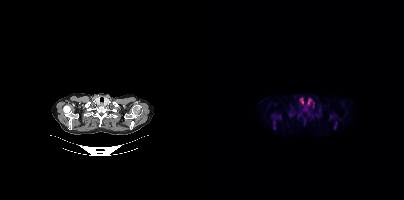
Coordinates are pixels of the whole 404×200 image, on the PET (right) panel. PSMA-avid tumor lesion bounding boxes (x0, y0)-(x1, y1): (334, 121)-(337, 129) | (273, 121)-(275, 129). Small PSMA-avid foci (2 to 4 PET voxels across) near (center x, center y): (278, 116) | (274, 116) | (298, 115).